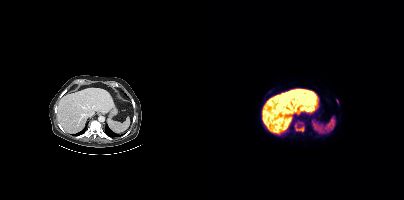
{"image_size":[404,200],"boxes_on":"pet_panel","coord_format":"x0,y0,x1,y1","partial":true,"lesion_bboxes":[[294,120,304,132],[336,99,338,103]],"modality":"PSMA PET/CT","view":"axial","tracer":"18F-PSMA"}